- Paired axial CT (left) and PSMA PET (right), 18F-PSMA tracer
- acquired on Siemens Biograph mCT Flow 20
- slice position z = -1116 mm
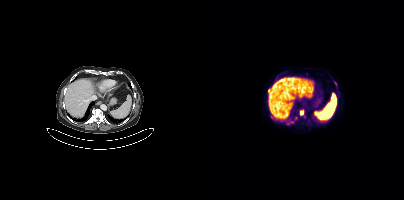
Findings: Coordinates are pixels of the whole 404×200 image, on the PET (right) panel. (showing 3 of 4 foci) PSMA-avid tumor lesion bounding boxes (x0,y0,x1,y1): [300,110,303,115]; [334,81,337,86]; [268,90,269,94].